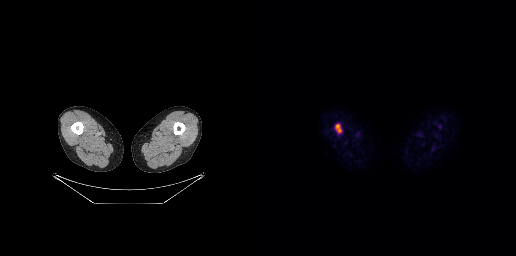
Two-panel axial: CT | PSMA PET, [18F]PSMA-1007 tracer. Acquired on GE Discovery 690. PET matrix 256×256, 2.7 mm in-plane voxel size. Coordinates are pixels of the whole 516×256 image, on the PET (right) panel. PSMA-avid tumor lesion bounding box (x0,y0,x1,y1): [335,123,341,133].